Technique: Two-panel axial: CT | PSMA PET, 18F tracer. slice 103 of 389. PET matrix 200×200, 4.1 mm in-plane voxel size.
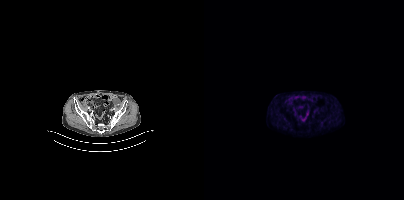
Findings: This slice has no annotated PSMA-avid lesion.